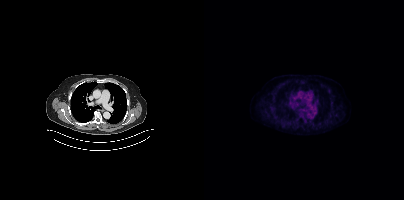
No PSMA-avid tumor lesions on this slice.